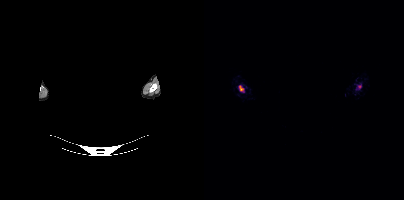
modality: PSMA PET/CT | tracer: 68Ga-PSMA | view: axial | de-identification: facial region redacted
Coordinates are pixels of the whole 404×200 image, on the PET (right) panel. PSMA-avid tumor lesion bounding box (x0,y0,x1,y1): [239,86,243,92]. Small PSMA-avid focus (2 to 4 PET voxels across) near (center x, center y): (359, 86).